modality: PSMA PET/CT | tracer: 68Ga | view: axial | PET matrix: 200×200
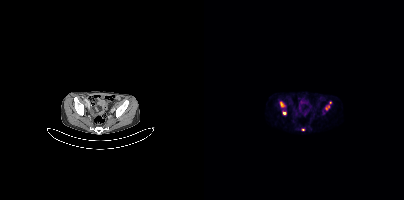
Coordinates are pixels of the whole 404×200 image, on the PET (right) panel. PSMA-avid tumor lesion bounding boxes (x0, y0)-(x1, y1): (280, 101)-(284, 107); (325, 105)-(329, 110). Small PSMA-avid foci (2 to 4 PET voxels across) near (center x, center y): (284, 113); (330, 102); (303, 129).